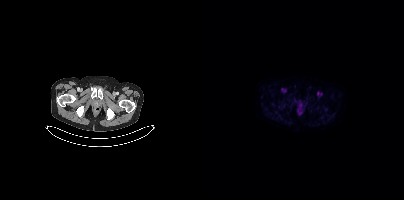
Paired axial CT (left) and PSMA PET (right), 18F-PSMA tracer. Slice 55 of 431. PET matrix 200×200, 4.1 mm in-plane voxel size. No PSMA-avid tumor lesions on this slice.